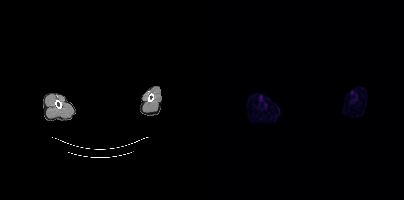
Two-panel axial: CT | PSMA PET, 18F-PSMA tracer. Acquired on Siemens Biograph mCT Flow 20. Slice 404 of 448. PET matrix 200×200, 4.1 mm in-plane voxel size. A rectangle over the head was blacked out to remove identifiable facial features. No tumor lesions annotated on this slice.